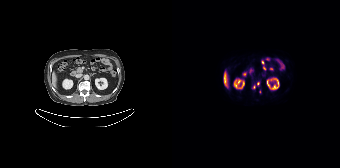
{"image_size":[340,168],"boxes_on":"pet_panel","coord_format":"x0,y0,x1,y1","partial":true,"lesion_bboxes":[],"small_foci_centers":[[258,83],[254,87]],"modality":"PSMA PET/CT","view":"axial","tracer":"18F-PSMA"}